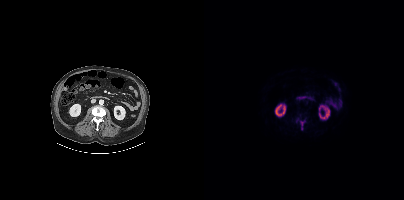
{"modality":"PSMA PET/CT","view":"axial","tracer":"18F-PSMA","image_size":[404,200],"boxes_on":"pet_panel","coord_format":"x0,y0,x1,y1","partial":true,"lesion_bboxes":[[300,120,305,130]]}